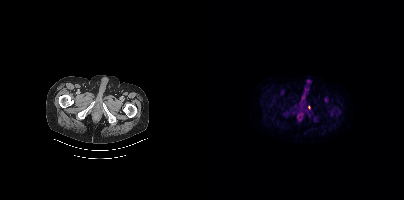
{"modality":"PSMA PET/CT","view":"axial","tracer":"[18F]PSMA-1007","image_size":[404,200],"boxes_on":"pet_panel","coord_format":"x0,y0,x1,y1","lesion_bboxes":[[308,105,310,109]]}